modality: PSMA PET/CT | tracer: 68Ga-PSMA | view: axial | PET matrix: 168×168
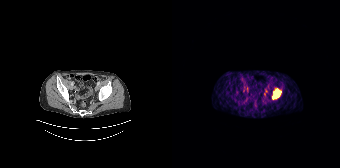
Coordinates are pixels of the whole 340×168 image, on the PET (right) panel. PSMA-avid tumor lesion bounding box (x0,y0,x1,y1): [273,88,280,98].